Head region blanked for anonymization (face removed).
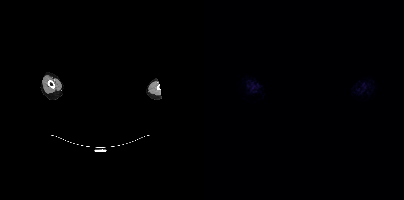
This slice has no annotated PSMA-avid lesion.